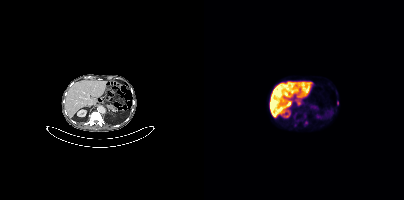
Coordinates are pixels of the whole 404×200 image, on the PET (right) panel. PSMA-avid tumor lesion bounding box (x0, y0)-(x1, y1): (304, 121)-(307, 125). Small PSMA-avid focus (2 to 4 PET voxels across) near (center x, center y): (337, 102). Two-panel axial: CT | PSMA PET, 18F tracer. Acquired on Siemens Biograph mCT Flow 20.